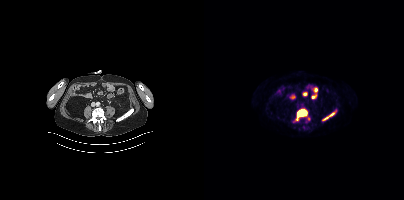
{"image_size":[404,200],"boxes_on":"pet_panel","coord_format":"x0,y0,x1,y1","lesion_bboxes":[[296,109,307,120],[324,112,334,119]],"small_foci_centers":[[308,118]],"modality":"PSMA PET/CT","view":"axial","tracer":"18F-PSMA"}